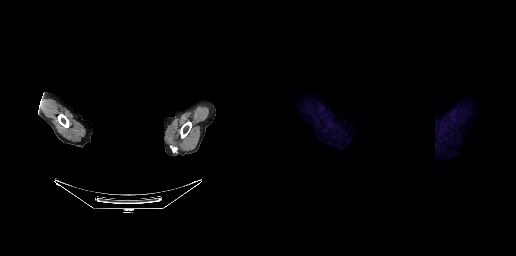
Findings: This slice has no annotated PSMA-avid lesion.
- the face region was removed for patient privacy by blanking a rectangle over the head
- Two-panel axial: CT | PSMA PET, 18F-PSMA tracer
- slice position z = -68 mm